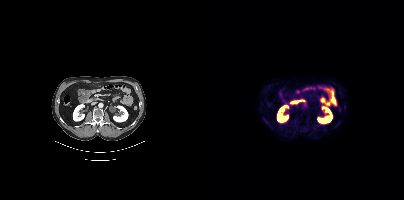
Findings: Negative for PSMA-avid disease on this slice.
Technique: Left: CT. Right: PSMA PET, same axial level, 18F-PSMA tracer. PET matrix 200×200, 4.1 mm in-plane voxel size.